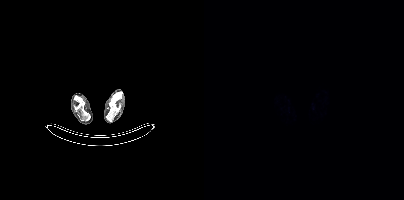
Technique: Two-panel axial: CT | PSMA PET, [18F]PSMA-1007 tracer. acquired on Siemens Biograph mCT Flow 20. slice 59 of 963.
Findings: No PSMA-avid tumor lesions on this slice.